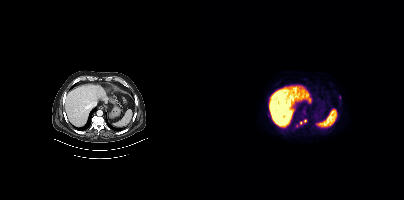
{"modality":"PSMA PET/CT","view":"axial","tracer":"18F","image_size":[404,200],"boxes_on":"pet_panel","coord_format":"x0,y0,x1,y1","partial":true,"lesion_bboxes":[],"small_foci_centers":[[297,125],[305,120],[300,122]]}